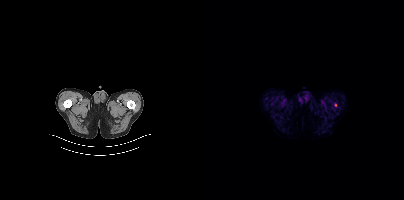
{"modality":"PSMA PET/CT","view":"axial","tracer":"18F-PSMA","image_size":[404,200],"boxes_on":"pet_panel","coord_format":"x0,y0,x1,y1","lesion_bboxes":[],"small_foci_centers":[[335,104]]}